Technique: Left: CT. Right: PSMA PET, same axial level, [18F]PSMA-1007 tracer.
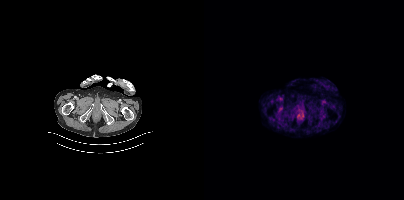
Findings: No tumor lesions annotated on this slice.